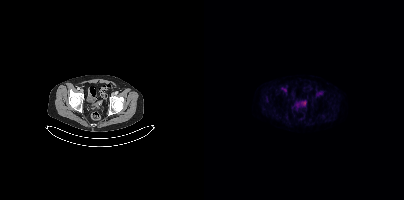
Coordinates are pixels of the whole 404×200 image, on the PET (right) panel. Small PSMA-avid focus (2 to 4 PET voxels across) near (center x, center y): (304, 102). Paired axial CT (left) and PSMA PET (right), 18F tracer.